Paired axial CT (left) and PSMA PET (right), 18F tracer. PET matrix 200×200, 4.1 mm in-plane voxel size.
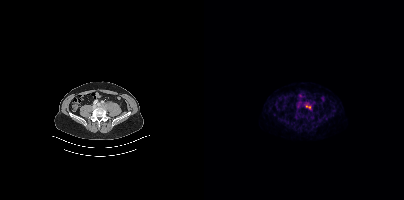
Coordinates are pixels of the whole 404×200 image, on the PET (right) panel. PSMA-avid tumor lesion bounding box (x1, y1, x2, y2): x1=306 y1=105 x2=310 y2=108.